Paired axial CT (left) and PSMA PET (right), 18F-PSMA tracer. Acquired on Siemens Biograph mCT Flow 20. Slice position z = -338 mm.
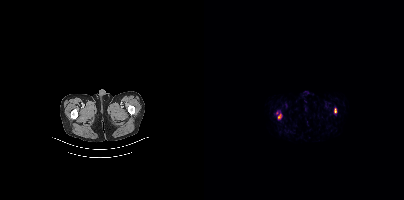
Coordinates are pixels of the whole 404×200 image, on the PET (right) panel. PSMA-avid tumor lesion bounding box (x1, y1, x2, y2): x1=335 y1=108 x2=336 y2=112. Small PSMA-avid focus (2 to 4 PET voxels across) near (center x, center y): (278, 116).